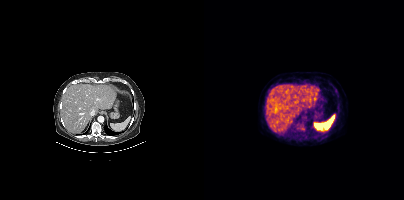
Coordinates are pixels of the whole 404×200 image, on the PET (right) panel. PSMA-avid tumor lesion bounding box (x0,y0,x1,y1): [301,126,304,130].